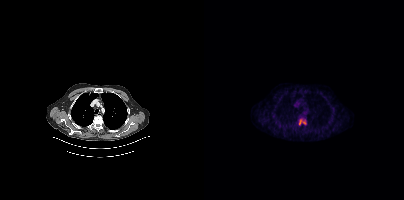
Coordinates are pixels of the whole 404×200 image, on the PET (right) panel. PSMA-avid tumor lesion bounding box (x1, y1, x2, y2): x1=299 y1=119 x2=306 y2=124.